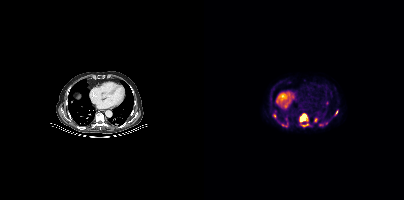
Coordinates are pixels of the whole 404×200 image, on the PET (right) panel. (showing 7 of 8 foci) PSMA-avid tumor lesion bounding boxes (x0,y0,x1,y1): [299,114,308,122], [281,122,288,127], [319,124,323,125], [301,125,305,126]. Small PSMA-avid foci (2 to 4 PET voxels across) near (center x, center y): (315, 119), (274, 115), (336, 112).